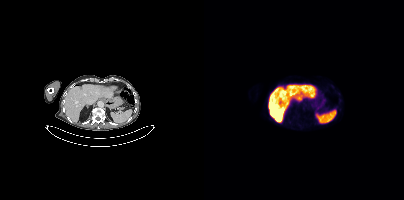
{"modality":"PSMA PET/CT","view":"axial","tracer":"18F-PSMA","image_size":[404,200],"boxes_on":"pet_panel","coord_format":"x0,y0,x1,y1","psma_avid_lesions":false}